Paired axial CT (left) and PSMA PET (right), 18F-PSMA tracer.
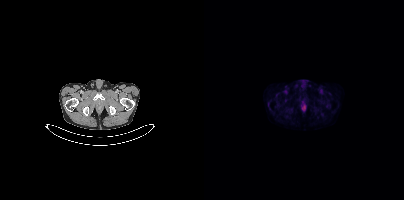
Negative for PSMA-avid disease on this slice.